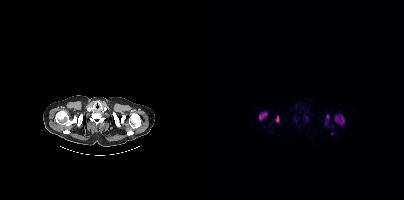
Technique: Left: CT. Right: PSMA PET, same axial level, [18F]PSMA-1007 tracer. acquired on Siemens Biograph mCT Flow 20.
Findings: Coordinates are pixels of the whole 404×200 image, on the PET (right) panel. (showing 5 of 6 foci) PSMA-avid tumor lesion bounding boxes (x0, y0)-(x1, y1): (334, 114)-(344, 124) | (259, 112)-(267, 120) | (326, 114)-(329, 119) | (276, 116)-(279, 121). Small PSMA-avid focus (2 to 4 PET voxels across) near (center x, center y): (331, 133).